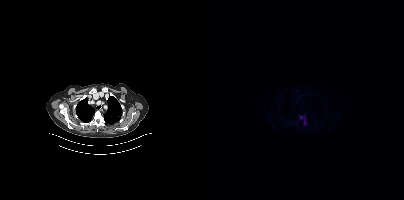
Coordinates are pixels of the whole 404×200 image, on the PET (right) panel. PSMA-avid tumor lesion bounding box (x0, y0)-(x1, y1): (300, 116)-(305, 124).